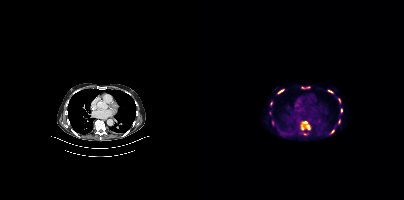
Coordinates are pixels of the whole 404×200 image, on the PET (right) panel. (showing 10 of 12 foci) PSMA-avid tumor lesion bounding boxes (x1, y1, x2, y2): x1=300 y1=121 x2=310 y2=130 | x1=301 y1=86 x2=310 y2=89 | x1=277 y1=89 x2=284 y2=94 | x1=327 y1=90 x2=333 y2=93 | x1=340 y1=108 x2=342 y2=113 | x1=338 y1=119 x2=340 y2=124 | x1=338 y1=98 x2=340 y2=103 | x1=330 y1=130 x2=334 y2=133. Small PSMA-avid foci (2 to 4 PET voxels across) near (center x, center y): (271, 103) | (305, 133).
modality: PSMA PET/CT | tracer: 18F | view: axial | PET matrix: 200×200